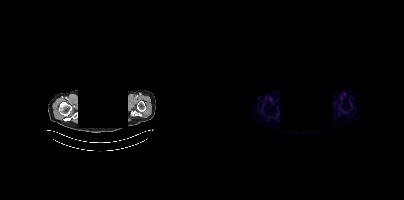
Privacy masking over the head, with the pixels inside a rectangle set to black. Two-panel axial: CT | PSMA PET, 18F tracer. Slice position z = -1104 mm. Negative for PSMA-avid disease on this slice.